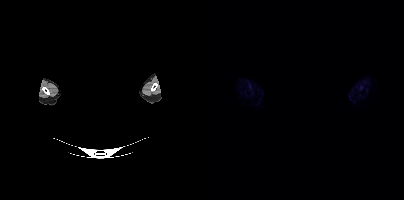
No PSMA-avid tumor lesions on this slice.
The head region is masked for de-identification.